Two-panel axial: CT | PSMA PET, 18F tracer.
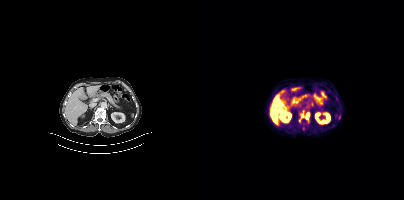
Coordinates are pixels of the whole 404×200 image, on the PET (right) panel. PSMA-avid tumor lesion bounding boxes (partial; 2 more foci not listed):
| # | x0 | y0 | x1 | y1 |
|---|---|---|---|---|
| 1 | 305 | 112 | 309 | 119 |
| 2 | 301 | 113 | 303 | 117 |